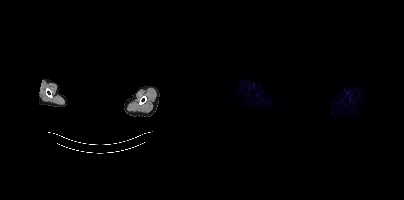
No PSMA-avid tumor lesions on this slice. Two-panel axial: CT | PSMA PET, [68Ga]Ga-PSMA-11 tracer. PET matrix 200×200, 4.1 mm in-plane voxel size. A rectangular block over the head has been blanked out for de-identification.